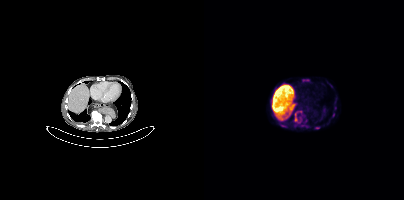
Two-panel axial: CT | PSMA PET, [18F]PSMA-1007 tracer. Acquired on Siemens Biograph mCT Flow 20. Slice 207 of 354. Coordinates are pixels of the whole 404×200 image, on the PET (right) panel. PSMA-avid tumor lesion bounding box (x0, y0)-(x1, y1): (294, 111)-(301, 123).